Paired axial CT (left) and PSMA PET (right), 18F-PSMA tracer.
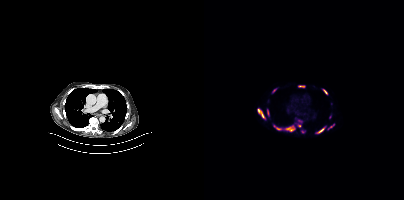
Coordinates are pixels of the whole 404×200 image, on the PET (right) panel. PSMA-avid tumor lesion bounding boxes (partial; 2 more foci not listed):
| # | x0 | y0 | x1 | y1 |
|---|---|---|---|---|
| 1 | 274 | 125 | 294 | 131 |
| 2 | 257 | 108 | 265 | 118 |
| 3 | 298 | 85 | 305 | 87 |
| 4 | 317 | 128 | 325 | 133 |
| 5 | 323 | 89 | 327 | 94 |
| 6 | 267 | 109 | 269 | 114 |
| 7 | 328 | 124 | 334 | 129 |
| 8 | 272 | 89 | 276 | 92 |
Small PSMA-avid focus (2 to 4 PET voxels across) near (center x, center y): (299, 125).